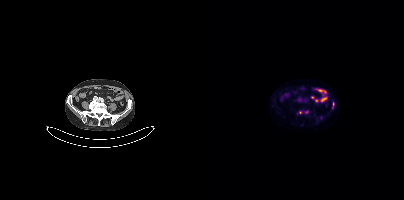
Findings: Coordinates are pixels of the whole 404×200 image, on the PET (right) panel. (showing 2 of 3 foci) Small PSMA-avid foci (2 to 4 PET voxels across) near (center x, center y): (300, 112); (306, 111).
- Paired axial CT (left) and PSMA PET (right), 18F-PSMA tracer
- acquired on Siemens Biograph mCT Flow 20
- PET matrix 200×200, 4.1 mm in-plane voxel size